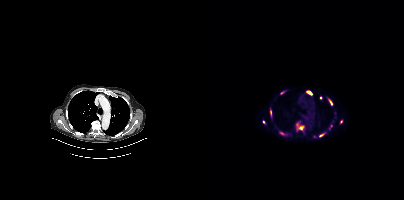
{"modality":"PSMA PET/CT","view":"axial","tracer":"68Ga","image_size":[404,200],"boxes_on":"pet_panel","coord_format":"x0,y0,x1,y1","partial":true,"lesion_bboxes":[[296,123,304,130],[319,132,325,136],[329,124,332,129],[307,91,311,94],[328,98,332,104],[270,110,271,116]],"small_foci_centers":[[282,133],[263,122],[320,97],[341,121]]}